- Two-panel axial: CT | PSMA PET, 18F tracer
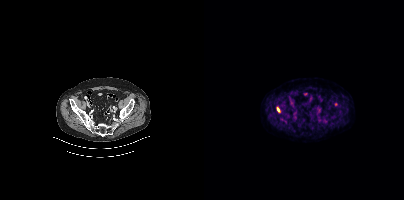
Findings: Coordinates are pixels of the whole 404×200 image, on the PET (right) panel. Small PSMA-avid focus (2 to 4 PET voxels across) near (center x, center y): (277, 109).